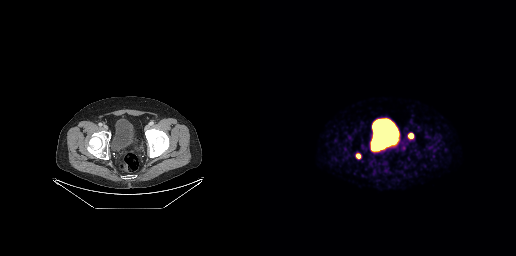
modality: PSMA PET/CT | tracer: 68Ga-PSMA | view: axial | PET matrix: 256×256
Coordinates are pixels of the whole 516×256 image, on the PET (right) panel. PSMA-avid tumor lesion bounding box (x1, y1, x2, y2): x1=409 y1=133 x2=413 y2=137. Small PSMA-avid focus (2 to 4 PET voxels across) near (center x, center y): (358, 155).